- Two-panel axial: CT | PSMA PET, 18F-PSMA tracer
- slice position z = 312 mm
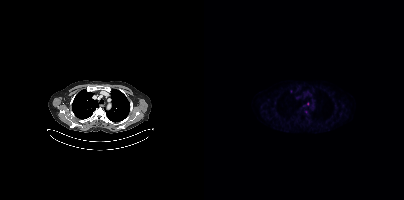
Findings: Coordinates are pixels of the whole 404×200 image, on the PET (right) panel. (showing 3 of 4 foci) Small PSMA-avid foci (2 to 4 PET voxels across) near (center x, center y): (291, 91) | (306, 111) | (307, 103).